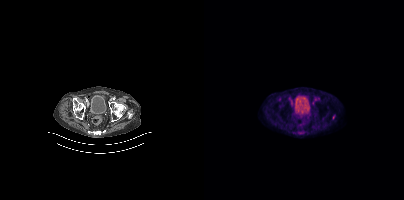
modality: PSMA PET/CT | tracer: 18F-PSMA | view: axial | PET matrix: 200×200
Coordinates are pixels of the whole 404×200 image, on the PET (right) panel. (showing 2 of 3 foci) PSMA-avid tumor lesion bounding box (x0,y0,x1,y1): [331,114,336,120]. Small PSMA-avid focus (2 to 4 PET voxels across) near (center x, center y): (315, 99).